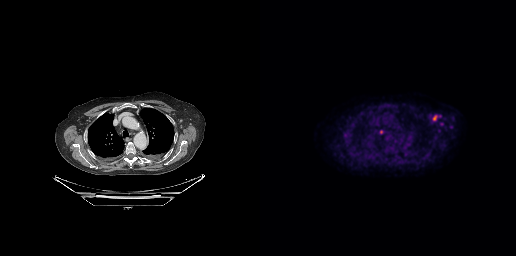
Findings: Coordinates are pixels of the whole 516×256 image, on the PET (right) panel. (showing 4 of 7 foci) PSMA-avid tumor lesion bounding box (x1, y1, x2, y2): x1=433 y1=115 x2=437 y2=120. Small PSMA-avid foci (2 to 4 PET voxels across) near (center x, center y): (381, 131); (428, 116); (441, 123).
Technique: Left: CT. Right: PSMA PET, same axial level, [18F]PSMA-1007 tracer.